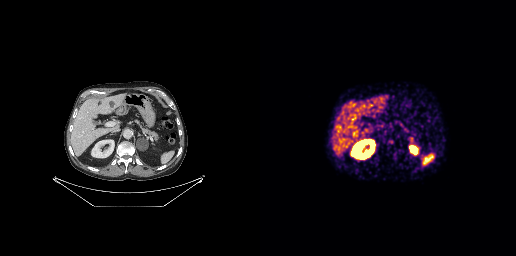
No PSMA-avid tumor lesions on this slice. Two-panel axial: CT | PSMA PET, [68Ga]Ga-PSMA-11 tracer. Acquired on GE Discovery 690. Slice 80 of 189. PET matrix 256×256, 2.7 mm in-plane voxel size.